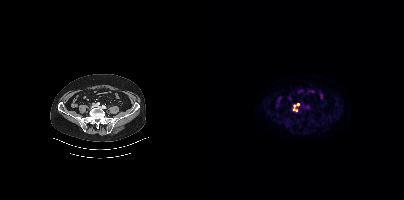
Coordinates are pixels of the whole 404×200 image, on the PET (right) panel. Small PSMA-avid foci (2 to 4 PET voxels across) near (center x, center y): (294, 109); (294, 105); (297, 104).